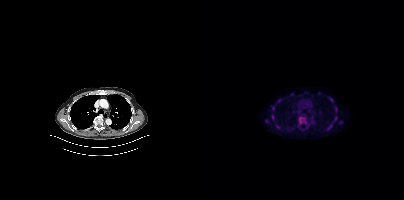
Coordinates are pixels of the whole 404×200 image, on the PET (right) panel. PSMA-avid tumor lesion bounding boxes (x1, y1, x2, y2): x1=299 y1=116 x2=305 y2=123 | x1=335 y1=107 x2=337 y2=112 | x1=272 y1=115 x2=273 y2=119. Small PSMA-avid foci (2 to 4 PET voxels across) near (center x, center y): (334, 119) | (279, 101) | (273, 108) | (331, 99) | (328, 128) | (266, 121).